Left: CT. Right: PSMA PET, same axial level, [18F]PSMA-1007 tracer. PET matrix 200×200, 4.1 mm in-plane voxel size.
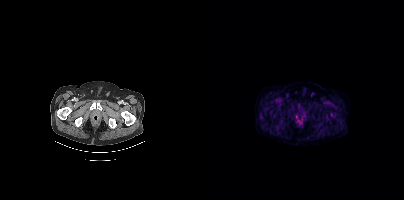
No PSMA-avid tumor lesions on this slice.